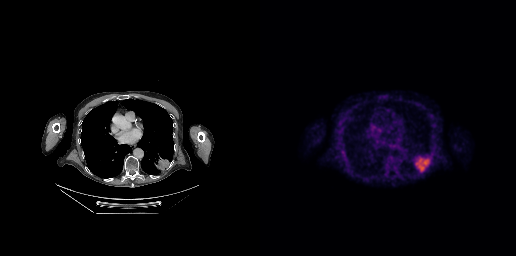
Coordinates are pixels of the whole 516×256 image, on the PET (right) panel. PSMA-avid tumor lesion bounding box (x0,y0,x1,y1): [415,157,429,171].